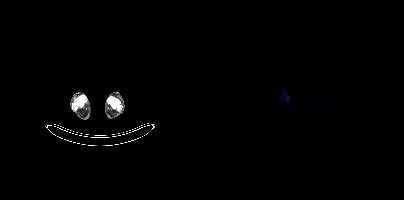
{"modality":"PSMA PET/CT","view":"axial","tracer":"[18F]PSMA-1007","image_size":[404,200],"boxes_on":"pet_panel","coord_format":"x0,y0,x1,y1","partial":true,"lesion_bboxes":[]}